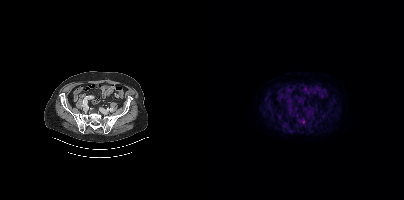
{"modality":"PSMA PET/CT","view":"axial","tracer":"18F","image_size":[404,200],"boxes_on":"pet_panel","coord_format":"x0,y0,x1,y1","lesion_bboxes":[],"small_foci_centers":[[303,121]]}